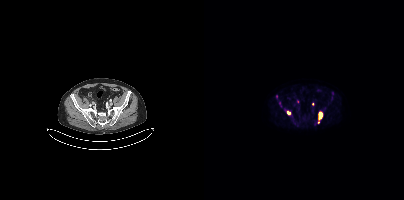
- Paired axial CT (left) and PSMA PET (right), [18F]PSMA-1007 tracer
- PET matrix 200×200, 4.1 mm in-plane voxel size
Findings: Coordinates are pixels of the whole 404×200 image, on the PET (right) panel. (showing 2 of 3 foci) PSMA-avid tumor lesion bounding boxes (x1, y1, x2, y2): x1=318 y1=112 x2=322 y2=123; x1=279 y1=102 x2=282 y2=107.